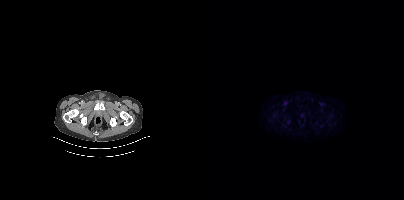
Findings: No tumor lesions annotated on this slice.
- Paired axial CT (left) and PSMA PET (right), [18F]PSMA-1007 tracer
- slice 68 of 435